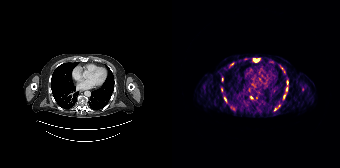
Left: CT. Right: PSMA PET, same axial level, 68Ga tracer.
Coordinates are pixels of the whole 340×168 image, on the PET (right) panel. PSMA-avid tumor lesion bounding boxes (partial; 4 more foci not listed):
| # | x0 | y0 | x1 | y1 |
|---|---|---|---|---|
| 1 | 253 | 58 | 259 | 61 |
Small PSMA-avid foci (2 to 4 PET voxels across) near (center x, center y): (287, 81); (221, 89); (225, 99); (232, 64); (286, 89); (222, 79); (251, 97); (274, 109).